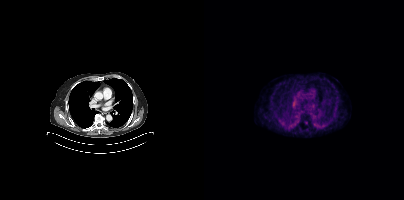
Left: CT. Right: PSMA PET, same axial level, [68Ga]Ga-PSMA-11 tracer. PET matrix 200×200, 4.1 mm in-plane voxel size. Coordinates are pixels of the whole 404×200 image, on the PET (right) panel. Small PSMA-avid focus (2 to 4 PET voxels across) near (center x, center y): (305, 122).